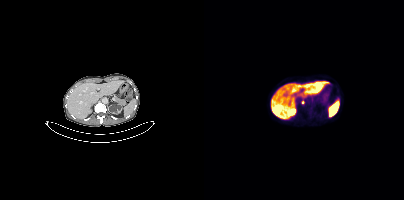
{"modality":"PSMA PET/CT","view":"axial","tracer":"18F","image_size":[404,200],"boxes_on":"pet_panel","coord_format":"x0,y0,x1,y1","lesion_bboxes":[],"small_foci_centers":[[302,102]]}